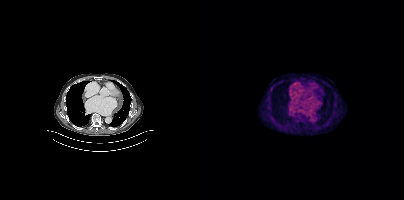
modality: PSMA PET/CT | tracer: 18F-PSMA | view: axial | PET matrix: 200×200
Negative for PSMA-avid disease on this slice.